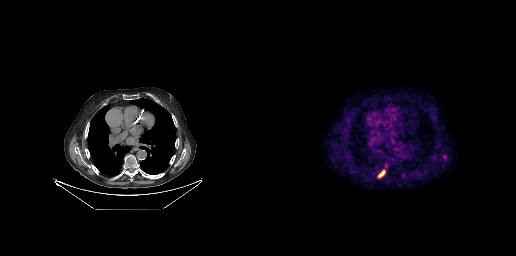
Coordinates are pixels of the whole 516×256 image, on the PET (right) panel. PSMA-avid tumor lesion bounding box (x1, y1, x2, y2): x1=378 y1=170 x2=385 y2=177.